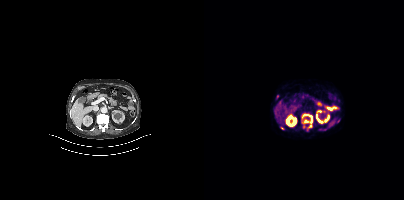
Coordinates are pixels of the whole 404×200 image, on the PET (right) panel. PSMA-avid tumor lesion bounding boxes (x1, y1, x2, y2): x1=301 y1=113 x2=312 y2=130 | x1=276 y1=95 x2=278 y2=99 | x1=280 y1=126 x2=284 y2=129. Small PSMA-avid foci (2 to 4 PET voxels across) near (center x, center y): (325, 129) | (274, 108) | (338, 120) | (304, 126).